Two-panel axial: CT | PSMA PET, [18F]PSMA-1007 tracer. Acquired on Siemens Biograph mCT Flow 20. PET matrix 200×200, 4.1 mm in-plane voxel size.
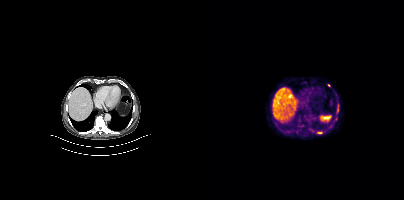
Coordinates are pixels of the whole 404×200 image, on the PET (right) panel. PSMA-avid tumor lesion bounding boxes (partial; 1 more focus not listed):
| # | x0 | y0 | x1 | y1 |
|---|---|---|---|---|
| 1 | 317 | 132 | 322 | 133 |